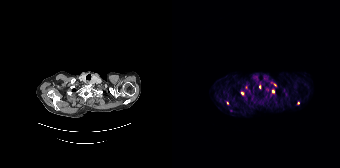
modality: PSMA PET/CT | tracer: [68Ga]Ga-PSMA-11 | view: axial | PET matrix: 168×168
Coordinates are pixels of the whole 340×168 image, on the PET (right) panel. (showing 6 of 8 foci) Small PSMA-avid foci (2 to 4 PET voxels across) near (center x, center y): (273, 91) | (242, 93) | (298, 103) | (259, 87) | (275, 84) | (227, 102).